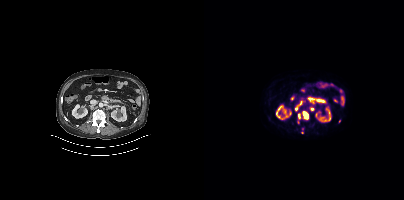
- Left: CT. Right: PSMA PET, same axial level, [18F]PSMA-1007 tracer
- PET matrix 200×200, 4.1 mm in-plane voxel size
Findings: Coordinates are pixels of the whole 404×200 image, on the PET (right) panel. (showing 4 of 7 foci) PSMA-avid tumor lesion bounding boxes (x1, y1, x2, y2): x1=302 y1=111 x2=308 y2=119 | x1=295 y1=102 x2=301 y2=110 | x1=298 y1=113 x2=300 y2=118. Small PSMA-avid focus (2 to 4 PET voxels across) near (center x, center y): (312, 109).